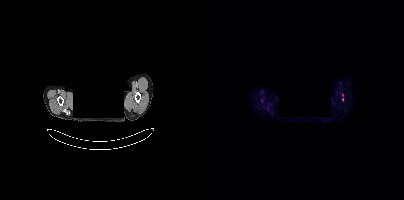
Coordinates are pixels of the whole 404×200 image, on the PET (right) panel. (showing 2 of 3 foci) Small PSMA-avid foci (2 to 4 PET voxels across) near (center x, center y): (342, 99); (342, 94).
redaction: face masked with black rectangle | modality: PSMA PET/CT | tracer: [18F]PSMA-1007 | view: axial